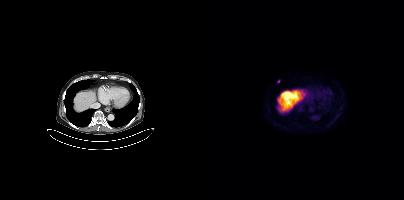
Left: CT. Right: PSMA PET, same axial level, 18F-PSMA tracer. Acquired on Siemens Biograph mCT Flow 20. PET matrix 200×200, 4.1 mm in-plane voxel size. Coordinates are pixels of the whole 404×200 image, on the PET (right) panel. Small PSMA-avid focus (2 to 4 PET voxels across) near (center x, center y): (278, 81).